Technique: Paired axial CT (left) and PSMA PET (right), [18F]PSMA-1007 tracer. slice 376 of 421. PET matrix 200×200, 4.1 mm in-plane voxel size.
Note: Face de-identified by blanking a block of the head.
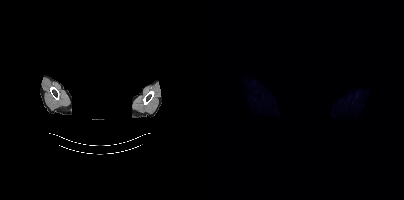
Findings: No tumor lesions annotated on this slice.